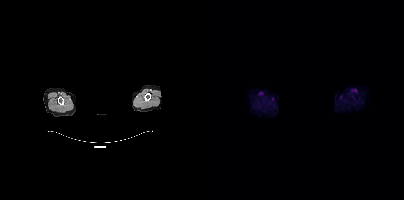
modality: PSMA PET/CT | tracer: 18F | view: axial | PET matrix: 200×200 | de-identification: face masked with black rectangle
This slice has no annotated PSMA-avid lesion.